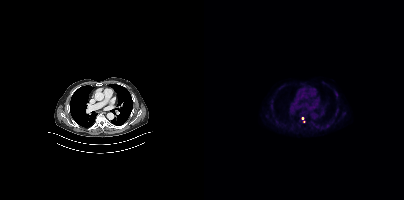
modality: PSMA PET/CT | tracer: 18F-PSMA | view: axial
Coordinates are pixels of the whole 404×200 image, on the PET (right) panel. (showing 1 of 2 foci) Small PSMA-avid focus (2 to 4 PET voxels across) near (center x, center y): (302, 118).